Technique: Left: CT. Right: PSMA PET, same axial level, 18F tracer. acquired on GE Discovery 690. PET matrix 256×256, 2.7 mm in-plane voxel size.
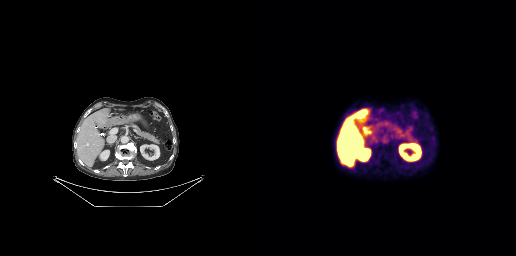
Findings: This slice has no annotated PSMA-avid lesion.